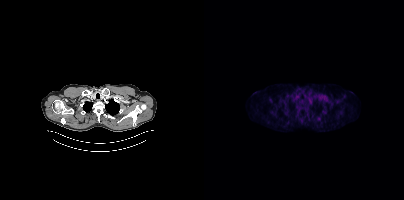
Only PSMA-avid lesion pieces thinner than 2 PET voxels on this slice (not listed).